modality: PSMA PET/CT | tracer: 18F-PSMA | view: axial | PET matrix: 200×200
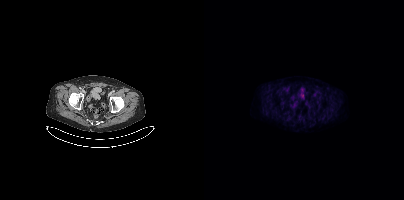
Negative for PSMA-avid disease on this slice.